Left: CT. Right: PSMA PET, same axial level, [18F]PSMA-1007 tracer. PET matrix 200×200, 4.1 mm in-plane voxel size.
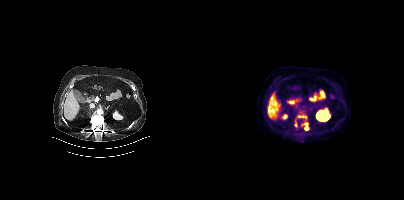
Coordinates are pixels of the whole 404×200 image, on the PET (right) panel. PSMA-avid tumor lesion bounding boxes:
| # | x0 | y0 | x1 | y1 |
|---|---|---|---|---|
| 1 | 297 | 112 | 306 | 118 |
| 2 | 304 | 123 | 307 | 130 |
Small PSMA-avid focus (2 to 4 PET voxels across) near (center x, center y): (295, 125).